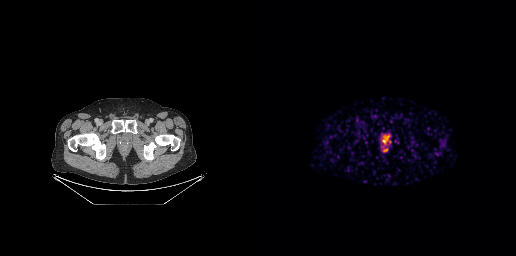
Findings: Coordinates are pixels of the whole 516×256 image, on the PET (right) panel. Small PSMA-avid focus (2 to 4 PET voxels across) near (center x, center y): (383, 142).
- Two-panel axial: CT | PSMA PET, [68Ga]Ga-PSMA-11 tracer
- acquired on GE Discovery 690
- slice position z = -893 mm